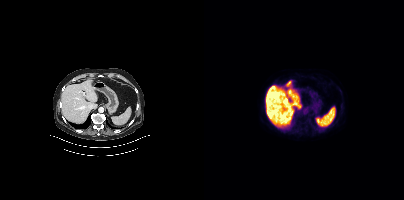
{"modality":"PSMA PET/CT","view":"axial","tracer":"18F-PSMA","image_size":[404,200],"boxes_on":"pet_panel","coord_format":"x0,y0,x1,y1","psma_avid_lesions":false}